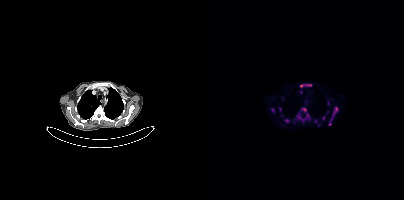
modality: PSMA PET/CT | tracer: 18F | view: axial
Coordinates are pixels of the whole 404×200 image, on the PET (right) panel. (showing 10 of 14 foci) PSMA-avid tumor lesion bounding boxes (x0, y0)-(x1, y1): (333, 107)-(338, 116) | (300, 84)-(311, 87) | (285, 119)-(289, 122) | (302, 108)-(306, 111). Small PSMA-avid foci (2 to 4 PET voxels across) near (center x, center y): (307, 115) | (323, 118) | (330, 124) | (279, 109) | (272, 109) | (299, 117).